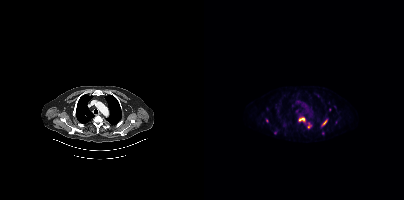
Coordinates are pixels of the whole 404×200 image, on the PET (right) panel. (showing 10 of 11 foci) PSMA-avid tumor lesion bounding boxes (x0, y0)-(x1, y1): (299, 117)-(305, 122) / (308, 122)-(311, 127) / (322, 120)-(327, 125). Small PSMA-avid foci (2 to 4 PET voxels across) near (center x, center y): (267, 120) / (275, 133) / (323, 133) / (335, 107) / (329, 109) / (296, 110) / (318, 95).